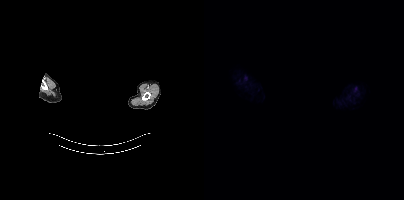
No tumor lesions annotated on this slice. Left: CT. Right: PSMA PET, same axial level, 18F-PSMA tracer. A rectangle over the head was blacked out to remove identifiable facial features.